Technique: Left: CT. Right: PSMA PET, same axial level, 18F-PSMA tracer.
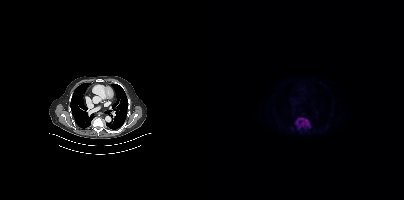
Findings: Coordinates are pixels of the whole 404×200 image, on the PET (right) panel. PSMA-avid tumor lesion bounding box (x1, y1, x2, y2): x1=295 y1=119 x2=310 y2=129.